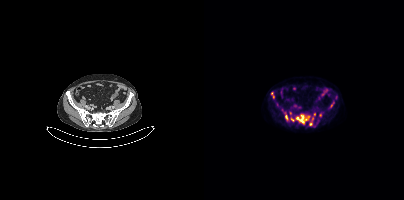
{"modality":"PSMA PET/CT","view":"axial","tracer":"18F-PSMA","image_size":[404,200],"boxes_on":"pet_panel","coord_format":"x0,y0,x1,y1","partial":true,"lesion_bboxes":[[296,114,309,123],[271,92,274,98],[330,102,334,107],[285,115,287,119]],"small_foci_centers":[[310,124],[292,119],[320,114],[312,118]]}